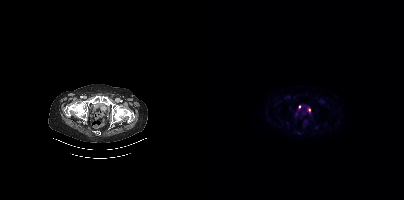
Coordinates are pixels of the whole 404×200 image, on the PET (right) panel. PSMA-avid tumor lesion bounding box (x1, y1, x2, y2): x1=308 y1=108 x2=310 y2=112. Small PSMA-avid foci (2 to 4 PET voxels across) near (center x, center y): (299, 106) | (296, 114).